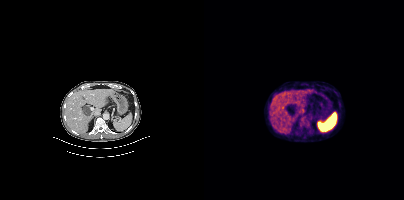
Coordinates are pixels of the whole 404×200 image, on the PET (right) panel. PSMA-avid tumor lesion bounding box (x1, y1, x2, y2): x1=299 y1=116 x2=310 y2=126. Left: CT. Right: PSMA PET, same axial level, 18F-PSMA tracer. Slice 242 of 448.